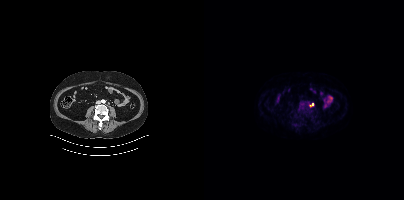
{"modality":"PSMA PET/CT","view":"axial","tracer":"18F","image_size":[404,200],"boxes_on":"pet_panel","coord_format":"x0,y0,x1,y1","lesion_bboxes":[[309,103,313,106]]}